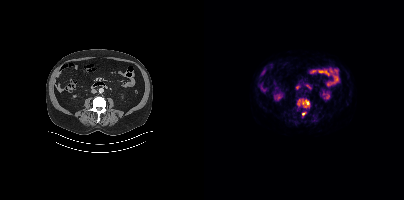
Two-panel axial: CT | PSMA PET, [18F]PSMA-1007 tracer. Slice position z = -634 mm.
Coordinates are pixels of the whole 404×200 image, on the PET (right) panel. PSMA-avid tumor lesion bounding boxes (partial; 1 more focus not listed):
| # | x0 | y0 | x1 | y1 |
|---|---|---|---|---|
| 1 | 297 | 99 | 309 | 108 |
Small PSMA-avid focus (2 to 4 PET voxels across) near (center x, center y): (303, 113).